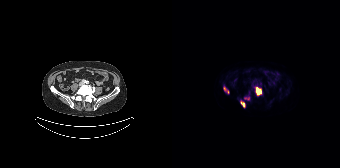
Coordinates are pixels of the whole 340×168 image, on the PET (right) panel. (showing 4 of 6 foci) PSMA-avid tumor lesion bounding boxes (x0, y0)-(x1, y1): (255, 87)-(261, 95); (240, 101)-(245, 107). Small PSMA-avid foci (2 to 4 PET voxels across) near (center x, center y): (224, 88); (248, 98).